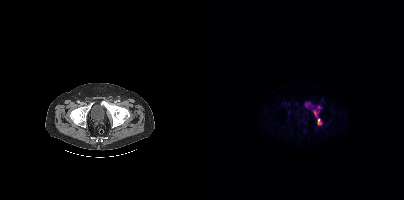
{"image_size":[404,200],"boxes_on":"pet_panel","coord_format":"x0,y0,x1,y1","partial":true,"lesion_bboxes":[[317,118,321,124],[313,110,318,116]],"small_foci_centers":[[318,107]],"modality":"PSMA PET/CT","view":"axial","tracer":"18F-PSMA"}